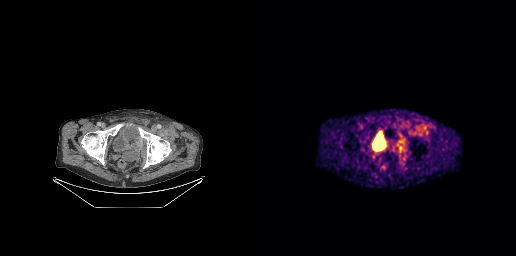
{"modality":"PSMA PET/CT","view":"axial","tracer":"68Ga-PSMA","image_size":[516,256],"boxes_on":"pet_panel","coord_format":"x0,y0,x1,y1","lesion_bboxes":[[398,137,404,144]],"small_foci_centers":[[421,130]]}